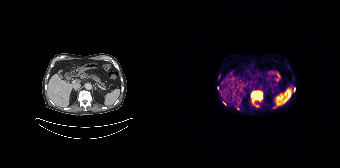
{"modality":"PSMA PET/CT","view":"axial","tracer":"[68Ga]Ga-PSMA-11","image_size":[340,168],"boxes_on":"pet_panel","coord_format":"x0,y0,x1,y1","partial":true,"lesion_bboxes":[[252,92,261,98],[223,101,226,105]],"small_foci_centers":[[237,108],[294,89]]}